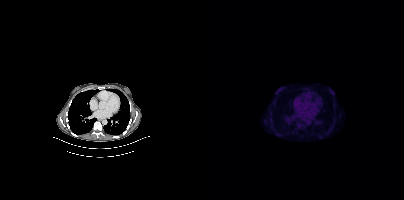
Paired axial CT (left) and PSMA PET (right), [18F]PSMA-1007 tracer. Acquired on Siemens Biograph mCT Flow 20. No tumor lesions annotated on this slice.